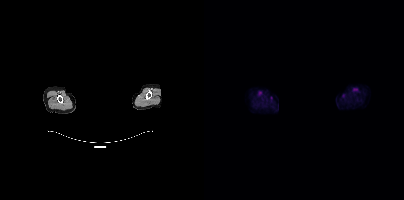
{"modality":"PSMA PET/CT","view":"axial","tracer":"18F-PSMA","image_size":[404,200],"boxes_on":"pet_panel","coord_format":"x0,y0,x1,y1","deidentification":"rectangular block over head set to black","psma_avid_lesions":false}